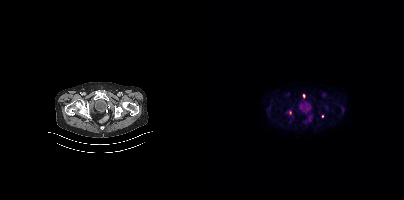
Coordinates are pixels of the whole 404×200 image, on the PET (right) panel. Small PSMA-avid foci (2 to 4 PET voxels across) near (center x, center y): (290, 112) (303, 96) (322, 116). Left: CT. Right: PSMA PET, same axial level, 18F tracer. Acquired on Siemens Biograph mCT Flow 20. PET matrix 200×200, 4.1 mm in-plane voxel size.